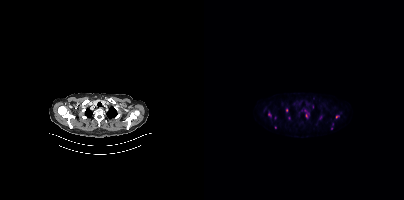
Coordinates are pixels of the whole 404×200 image, on the PET (right) panel. (showing 1 of 5 foci) Small PSMA-avid focus (2 to 4 PET voxels across) near (center x, center y): (286, 110). Left: CT. Right: PSMA PET, same axial level, [18F]PSMA-1007 tracer.